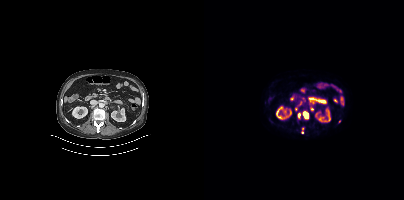
Left: CT. Right: PSMA PET, same axial level, [18F]PSMA-1007 tracer. Slice position z = -1343 mm. Coordinates are pixels of the whole 404×200 image, on the PET (right) panel. (showing 5 of 7 foci) PSMA-avid tumor lesion bounding boxes (x0,y0,x1,y1): [303,111,308,119] [298,113,300,118]. Small PSMA-avid foci (2 to 4 PET voxels across) near (center x, center y): (302, 132) (312, 108) (302, 128).